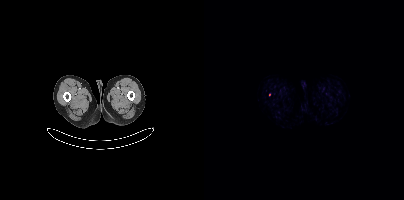
- Left: CT. Right: PSMA PET, same axial level, 18F-PSMA tracer
- acquired on Siemens Biograph mCT Flow 20
- slice 8 of 407
- PET matrix 200×200, 4.1 mm in-plane voxel size
Findings: Coordinates are pixels of the whole 404×200 image, on the PET (right) panel. Small PSMA-avid focus (2 to 4 PET voxels across) near (center x, center y): (269, 94).